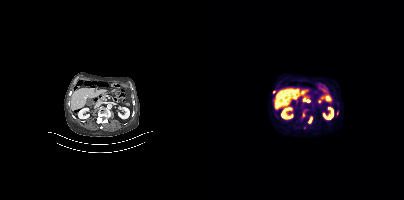
Findings: Coordinates are pixels of the whole 404×200 image, on the PET (right) panel. (showing 3 of 5 foci) PSMA-avid tumor lesion bounding box (x0, y0)-(x1, y1): (308, 116)-(312, 123). Small PSMA-avid foci (2 to 4 PET voxels across) near (center x, center y): (274, 92) | (303, 114).
Technique: Two-panel axial: CT | PSMA PET, [18F]PSMA-1007 tracer. acquired on Siemens Biograph mCT Flow 20. slice position z = -1231 mm. PET matrix 200×200, 4.1 mm in-plane voxel size.